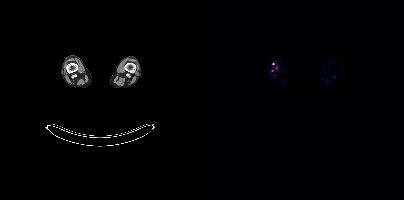
Coordinates are pixels of the whole 404×200 image, on the PET (right) panel. (showing 1 of 2 foci) Small PSMA-avid focus (2 to 4 PET voxels across) near (center x, center y): (273, 63).